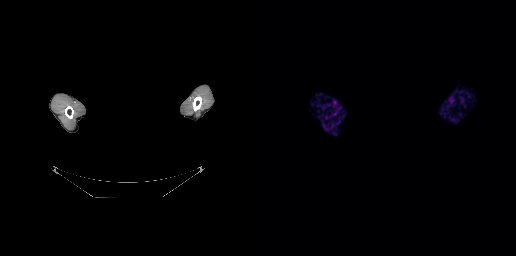
Any black rectangle over the head is a privacy mask, not anatomy.
This slice has no annotated PSMA-avid lesion.